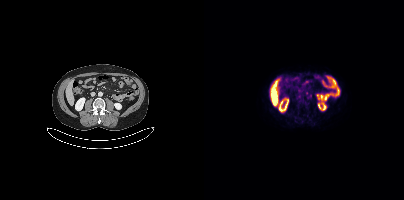
Coordinates are pixels of the whole 404×200 image, on the PET (right) panel. (showing 2 of 3 foci) Small PSMA-avid foci (2 to 4 PET voxels across) near (center x, center y): (306, 92) | (299, 96). Two-panel axial: CT | PSMA PET, 18F tracer. Acquired on Siemens Biograph mCT Flow 20. PET matrix 200×200, 4.1 mm in-plane voxel size.